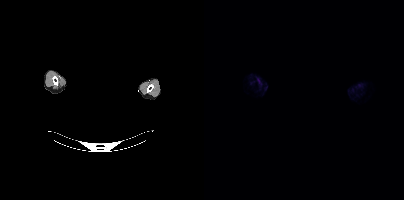
No PSMA-avid tumor lesions on this slice. A rectangle over the head was blacked out to remove identifiable facial features. Paired axial CT (left) and PSMA PET (right), 18F tracer. Acquired on Siemens Biograph mCT Flow 20. PET matrix 200×200, 4.1 mm in-plane voxel size.